Left: CT. Right: PSMA PET, same axial level, 18F-PSMA tracer. Slice position z = -310 mm.
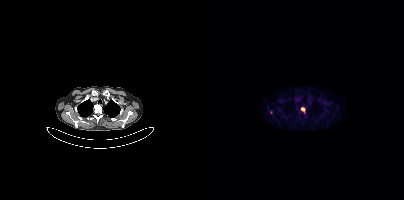
Coordinates are pixels of the whole 404×200 image, on the PET (right) panel. Small PSMA-avid foci (2 to 4 PET voxels across) near (center x, center y): (302, 108) | (271, 112).